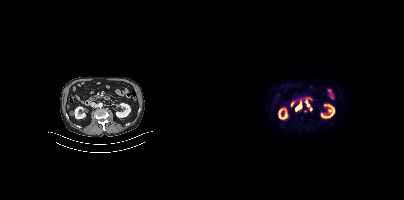
Coordinates are pixels of the whole 404×200 image, on the PET (right) panel. (showing 5 of 6 foci) PSMA-avid tumor lesion bounding box (x0,y0,x1,y1): [296,105,301,109]. Small PSMA-avid foci (2 to 4 PET voxels across) near (center x, center y): (300, 101), (306, 101), (307, 105), (310, 108).